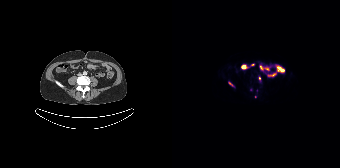
Coordinates are pixels of the whole 340×168 image, on the PET (right) panel. (showing 3 of 4 foci) Small PSMA-avid foci (2 to 4 PET voxels across) near (center x, center y): (259, 78) / (230, 83) / (255, 96). Two-panel axial: CT | PSMA PET, [18F]PSMA-1007 tracer. Acquired on Siemens Biograph 64-4R TruePoint.